Left: CT. Right: PSMA PET, same axial level, 18F tracer.
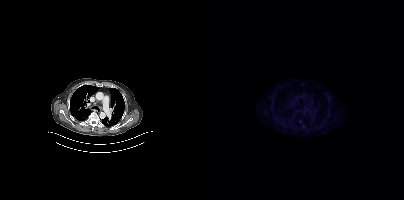
Only PSMA-avid lesion pieces thinner than 2 PET voxels on this slice (not listed).